modality: PSMA PET/CT | tracer: 18F-PSMA | view: axial | PET matrix: 200×200
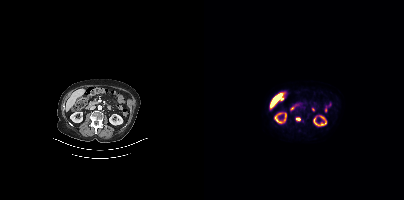
Coordinates are pixels of the whole 404×200 image, on the PET (right) panel. PSMA-avid tumor lesion bounding box (x1, y1, x2, y2): x1=295 y1=117 x2=300 y2=121.